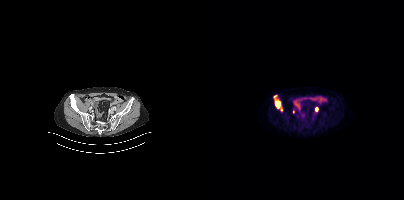
Technique: Left: CT. Right: PSMA PET, same axial level, 18F-PSMA tracer. PET matrix 200×200, 4.1 mm in-plane voxel size.
Findings: Coordinates are pixels of the whole 404×200 image, on the PET (right) panel. PSMA-avid tumor lesion bounding box (x0, y0)-(x1, y1): (273, 96)-(282, 111). Small PSMA-avid foci (2 to 4 PET voxels across) near (center x, center y): (316, 109) / (293, 111).